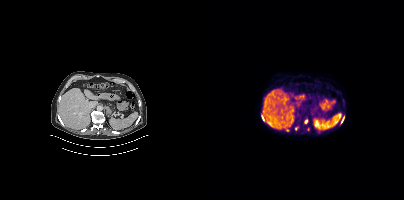
{"modality":"PSMA PET/CT","view":"axial","tracer":"[18F]PSMA-1007","image_size":[404,200],"boxes_on":"pet_panel","coord_format":"x0,y0,x1,y1","partial":true,"lesion_bboxes":[],"small_foci_centers":[[306,121],[341,121]]}